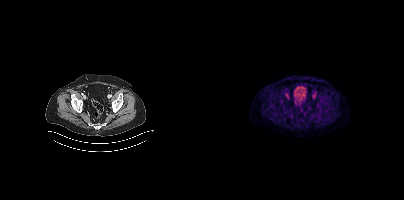
No tumor lesions annotated on this slice. Paired axial CT (left) and PSMA PET (right), 18F-PSMA tracer. PET matrix 200×200, 4.1 mm in-plane voxel size.